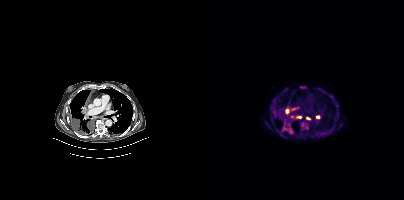
Coordinates are pixels of the whole 404×200 image, on the PET (right) panel. PSMA-avid tumor lesion bounding boxes (x0, y0)-(x1, y1): (282, 125)-(293, 134) | (299, 86)-(306, 88) | (286, 109)-(289, 113) | (291, 108)-(296, 110) | (297, 116)-(301, 118). Small PSMA-avid foci (2 to 4 PET voxels across) near (center x, center y): (274, 112) | (304, 125) | (317, 117) | (292, 116) | (308, 118).